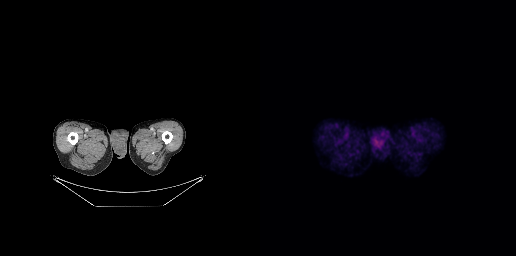
modality: PSMA PET/CT | tracer: [18F]PSMA-1007 | view: axial | PET matrix: 256×256
No tumor lesions annotated on this slice.